Technique: Two-panel axial: CT | PSMA PET, 68Ga-PSMA tracer. slice 123 of 165.
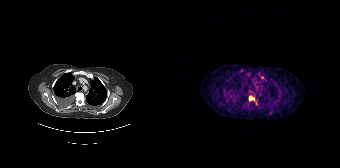
Findings: Coordinates are pixels of the whole 340×168 image, on the PET (right) panel. PSMA-avid tumor lesion bounding box (x0, y0)-(x1, y1): (249, 96)-(253, 100). Small PSMA-avid focus (2 to 4 PET voxels across) near (center x, center y): (258, 73).